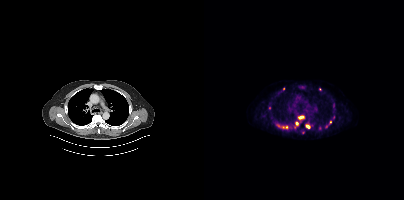
Left: CT. Right: PSMA PET, same axial level, 18F-PSMA tracer. PET matrix 200×200, 4.1 mm in-plane voxel size.
Coordinates are pixels of the whole 404×200 image, on the PET (right) panel. PSMA-avid tumor lesion bounding boxes (partial; 3 more foci not listed):
| # | x0 | y0 | x1 | y1 |
|---|---|---|---|---|
| 1 | 298 | 115 | 304 | 119 |
| 2 | 305 | 124 | 310 | 128 |
| 3 | 282 | 126 | 287 | 128 |
Small PSMA-avid focus (2 to 4 PET voxels across) near (center x, center y): (296, 123).